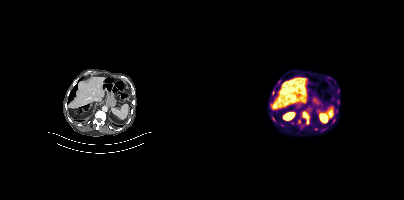
Coordinates are pixels of the whole 404×200 image, on the PET (right) panel. PSMA-avid tumor lesion bounding boxes (x1, y1, x2, y2): x1=306 y1=115 x2=309 y2=119 / x1=272 y1=90 x2=274 y2=95. Small PSMA-avid focus (2 to 4 PET voxels across) near (center x, center y): (333, 121). Two-panel axial: CT | PSMA PET, [18F]PSMA-1007 tracer. Slice 188 of 367.